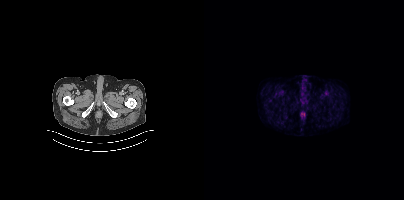
- Left: CT. Right: PSMA PET, same axial level, [68Ga]Ga-PSMA-11 tracer
- acquired on Siemens Biograph mCT Flow 20
- PET matrix 200×200, 4.1 mm in-plane voxel size
Findings: Negative for PSMA-avid disease on this slice.